- an anonymization step blacked out a rectangle over the head in this scan
- Paired axial CT (left) and PSMA PET (right), [18F]PSMA-1007 tracer
- acquired on GE Discovery 690
- slice position z = -73 mm
- PET matrix 256×256, 2.7 mm in-plane voxel size
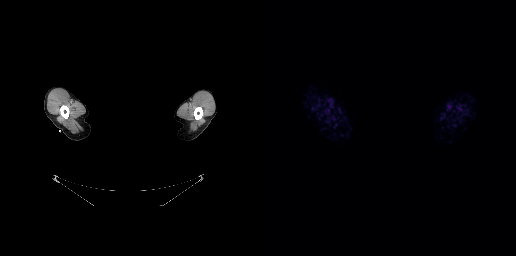
Findings: No PSMA-avid tumor lesions on this slice.